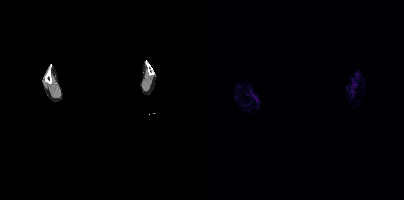
Technique: Left: CT. Right: PSMA PET, same axial level, 18F tracer. PET matrix 200×200, 4.1 mm in-plane voxel size.
Note: Privacy masking over the head, with the pixels inside a rectangle set to black.
Findings: No PSMA-avid tumor lesions on this slice.